modality: PSMA PET/CT | tracer: [68Ga]Ga-PSMA-11 | view: axial | PET matrix: 256×256
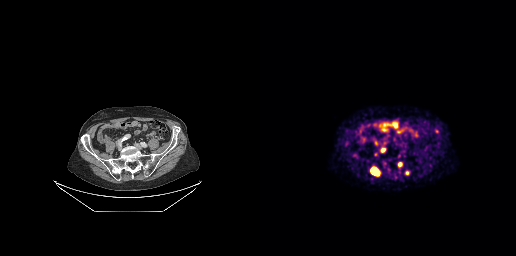
Coordinates are pixels of the whole 516×256 image, on the PET (right) panel. PSMA-avid tumor lesion bounding boxes (x0,y0,x1,y1): [371,167,379,175] [397,162,402,167] [381,148,385,152] [435,129,438,133]. Small PSMA-avid foci (2 to 4 PET voxels across) near (center x, center y): (376, 142) (375, 154) (406, 172).